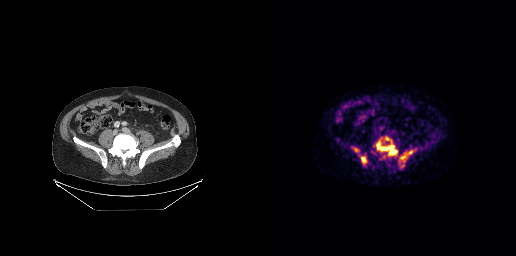
Coordinates are pixels of the whole 516×256 image, on the PET (right) panel. (showing 5 of 6 foci) PSMA-avid tumor lesion bounding boxes (x0, y0)-(x1, y1): (377, 140)-(397, 155) / (361, 157)-(366, 162) / (400, 155)-(405, 159) / (385, 137)-(389, 140) / (408, 151)-(412, 153).
modality: PSMA PET/CT | tracer: 68Ga-PSMA | view: axial | PET matrix: 256×256